Two-panel axial: CT | PSMA PET, 18F tracer. Acquired on Siemens Biograph mCT Flow 20.
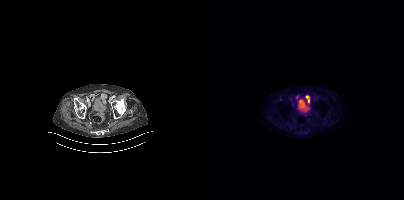
Negative for PSMA-avid disease on this slice.